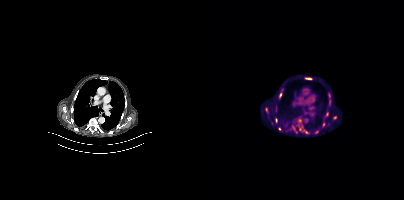
Coordinates are pixels of the whole 404×200 image, on the PET (right) panel. (showing 8 of 11 foci) PSMA-avid tumor lesion bounding boxes (x1, y1, x2, y2): x1=297 y1=120 x2=301 y2=129 | x1=280 y1=88 x2=283 y2=94 | x1=265 y1=107 x2=268 y2=113 | x1=275 y1=118 x2=277 y2=123 | x1=292 y1=125 x2=295 y2=129. Small PSMA-avid foci (2 to 4 PET voxels across) near (center x, center y): (327, 114) | (335, 117) | (323, 124).